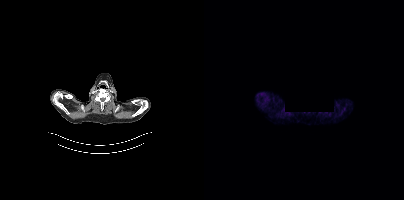
No PSMA-avid tumor lesions on this slice.
A rectangular privacy mask was applied before release.